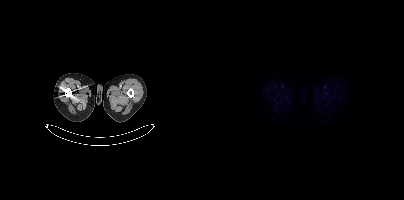
This slice has no annotated PSMA-avid lesion.